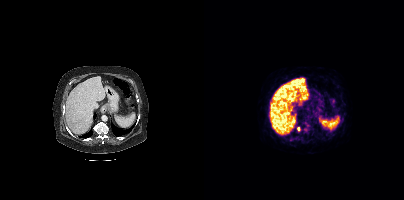
Coordinates are pixels of the whole 404×200 image, on the PET (right) panel. PSMA-avid tumor lesion bounding box (x0, y0)-(x1, y1): (297, 127)-(300, 131).